Paired axial CT (left) and PSMA PET (right), [68Ga]Ga-PSMA-11 tracer. Slice position z = -1384 mm. PET matrix 200×200, 4.1 mm in-plane voxel size.
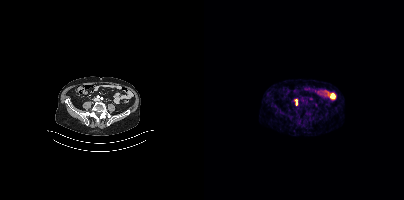
Coordinates are pixels of the whole 404×200 image, on the PET (right) panel. Small PSMA-avid foci (2 to 4 PET voxels across) near (center x, center y): (296, 103), (296, 99).